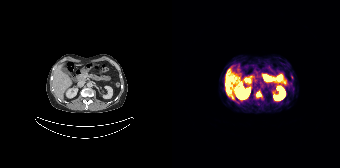
Two-panel axial: CT | PSMA PET, 68Ga tracer. PET matrix 168×168, 4.1 mm in-plane voxel size.
Coordinates are pixels of the whole 340×168 image, on the PET (right) panel. PSMA-avid tumor lesion bounding boxes:
| # | x0 | y0 | x1 | y1 |
|---|---|---|---|---|
| 1 | 256 | 91 | 261 | 96 |